Technique: Left: CT. Right: PSMA PET, same axial level, 68Ga-PSMA tracer. acquired on Siemens Biograph mCT Flow 20.
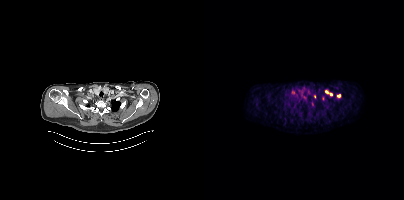
Findings: Coordinates are pixels of the whole 404×200 image, on the PET (right) panel. (showing 6 of 7 foci) Small PSMA-avid foci (2 to 4 PET voxels across) near (center x, center y): (323, 98) / (326, 92) / (331, 94) / (314, 96) / (338, 95) / (293, 92).